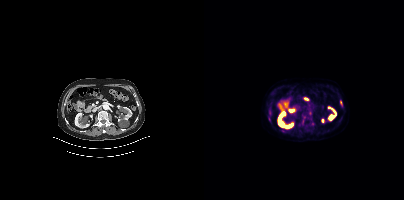
Coordinates are pixels of the whole 404×200 image, on the PET (right) panel. (showing 3 of 4 foci) Small PSMA-avid foci (2 to 4 PET voxels across) near (center x, center y): (340, 102) / (269, 118) / (312, 124).
modality: PSMA PET/CT | tracer: 18F-PSMA | view: axial | PET matrix: 200×200